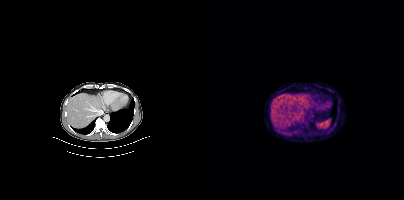
Paired axial CT (left) and PSMA PET (right), [18F]PSMA-1007 tracer. Acquired on Siemens Biograph mCT Flow 20. Slice position z = -150 mm. PET matrix 200×200, 4.1 mm in-plane voxel size.
Coordinates are pixels of the whole 404×200 image, on the PET (right) panel. PSMA-avid tumor lesion bounding boxes:
| # | x0 | y0 | x1 | y1 |
|---|---|---|---|---|
| 1 | 298 | 115 | 304 | 121 |